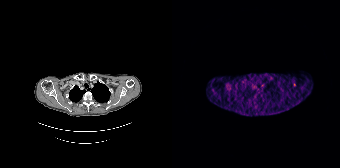
Findings: Only PSMA-avid lesion pieces thinner than 2 PET voxels on this slice (not listed).
Technique: Paired axial CT (left) and PSMA PET (right), [68Ga]Ga-PSMA-11 tracer. slice position z = -184 mm. PET matrix 168×168, 4.1 mm in-plane voxel size.